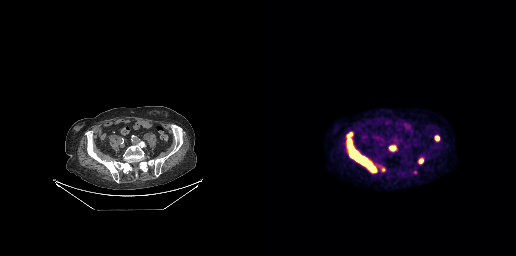
Coordinates are pixels of the whole 516×256 image, on the PET (right) panel. PSMA-avid tumor lesion bounding boxes (x0, y0)-(x1, y1): (346, 132)-(377, 173) / (389, 145)-(396, 151) / (434, 135)-(439, 141) / (419, 158)-(423, 163). Small PSMA-avid focus (2 to 4 PET voxels across) near (center x, center y): (383, 169).